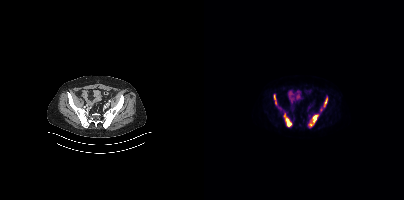
{"modality":"PSMA PET/CT","view":"axial","tracer":"[18F]PSMA-1007","image_size":[404,200],"boxes_on":"pet_panel","coord_format":"x0,y0,x1,y1","lesion_bboxes":[[284,113,291,126],[312,115,317,122],[324,97,327,107],[274,94,276,104],[308,124,312,127]]}